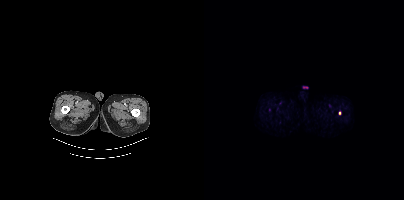
Coordinates are pixels of the whole 404×200 image, on the PET (right) panel. (showing 1 of 2 foci) Small PSMA-avid focus (2 to 4 PET voxels across) near (center x, center y): (339, 113). Left: CT. Right: PSMA PET, same axial level, [18F]PSMA-1007 tracer. Acquired on Siemens Biograph mCT Flow 20. PET matrix 200×200, 4.1 mm in-plane voxel size.